Paired axial CT (left) and PSMA PET (right), [68Ga]Ga-PSMA-11 tracer. Acquired on Siemens Biograph 64-4R TruePoint. Slice position z = -258 mm. Head region blanked for anonymization (face removed).
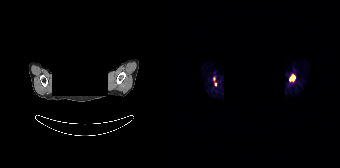
Coordinates are pixels of the whole 340×168 image, on the PET (right) panel. PSMA-avid tumor lesion bounding boxes:
| # | x0 | y0 | x1 | y1 |
|---|---|---|---|---|
| 1 | 290 | 74 | 295 | 80 |
Small PSMA-avid foci (2 to 4 PET voxels across) near (center x, center y): (215, 84); (213, 78).